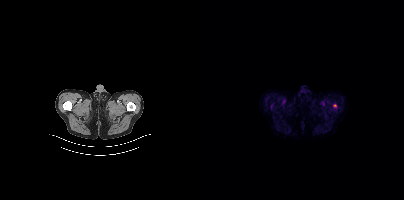
Findings: Coordinates are pixels of the whole 404×200 image, on the PET (right) panel. Small PSMA-avid focus (2 to 4 PET voxels across) near (center x, center y): (334, 105).
Technique: Left: CT. Right: PSMA PET, same axial level, 18F tracer.